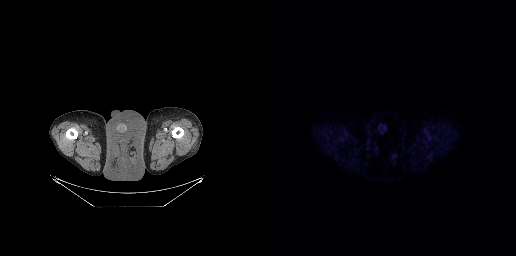
This slice has no annotated PSMA-avid lesion.